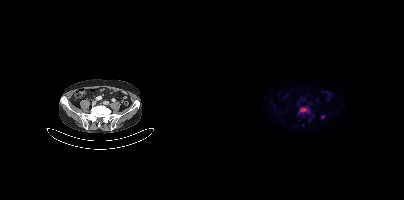
Findings: Coordinates are pixels of the whole 404×200 image, on the PET (right) panel. (showing 2 of 3 foci) PSMA-avid tumor lesion bounding box (x0, y0)-(x1, y1): (299, 107)-(308, 113). Small PSMA-avid focus (2 to 4 PET voxels across) near (center x, center y): (322, 116).
- Left: CT. Right: PSMA PET, same axial level, [18F]PSMA-1007 tracer
- acquired on Siemens Biograph mCT Flow 20
- slice position z = -108 mm
- PET matrix 200×200, 4.1 mm in-plane voxel size